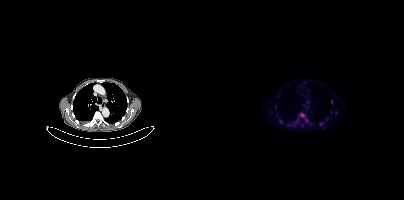
Coordinates are pixels of the whole 404×200 image, on the PET (right) panel. (showing 6 of 7 foci) PSMA-avid tumor lesion bounding box (x0,y0,x1,y1): [300,113,304,117]. Small PSMA-avid foci (2 to 4 PET voxels across) near (center x, center y): (321, 124), (331, 101), (306, 120), (280, 121), (307, 101).
modality: PSMA PET/CT | tracer: [18F]PSMA-1007 | view: axial